modality: PSMA PET/CT | tracer: [68Ga]Ga-PSMA-11 | view: axial
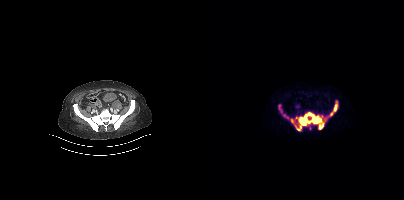
Coordinates are pixels of the whole 404×200 image, on the PET (right) panel. PSMA-avid tumor lesion bounding boxes (x1, y1, x2, y2): x1=290 y1=100 x2=338 y2=130 | x1=278 y1=105 x2=283 y2=113 | x1=283 y1=114 x2=288 y2=119.